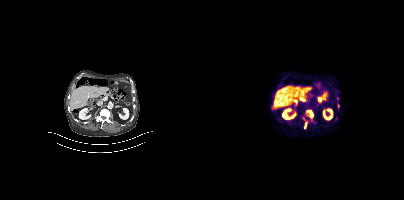
Findings: Coordinates are pixels of the whole 404×200 image, on the PET (right) panel. (showing 3 of 4 foci) PSMA-avid tumor lesion bounding boxes (x0, y0)-(x1, y1): (305, 109)-(313, 120) | (303, 118)-(308, 127). Small PSMA-avid focus (2 to 4 PET voxels across) near (center x, center y): (338, 105).
Technique: Two-panel axial: CT | PSMA PET, 18F tracer. acquired on Siemens Biograph mCT Flow 20. slice position z = -1215 mm. PET matrix 200×200, 4.1 mm in-plane voxel size.